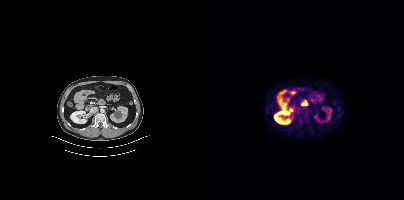
This slice has no annotated PSMA-avid lesion.